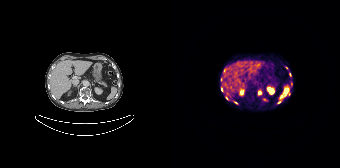
Coordinates are pixels of the whole 340×168 image, on the PET (right) panel. (showing 9 of 10 foci) PSMA-avid tumor lesion bounding box (x1, y1, x2, y2): x1=221 y1=87 x2=223 y2=91. Small PSMA-avid foci (2 to 4 PET voxels across) near (center x, center y): (278, 102) | (221, 79) | (259, 92) | (291, 85) | (227, 98) | (235, 102) | (289, 94) | (286, 67). Two-panel axial: CT | PSMA PET, 68Ga-PSMA tracer. Acquired on Siemens Biograph 64-4R TruePoint. Slice 105 of 195. PET matrix 168×168, 4.1 mm in-plane voxel size.